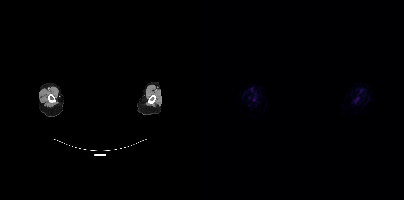
Coordinates are pixels of the whole 404×200 image, on the PET (right) panel. Small PSMA-avid foci (2 to 4 PET voxels across) near (center x, center y): (357, 100); (255, 99).
modality: PSMA PET/CT | tracer: 18F-PSMA | view: axial | PET matrix: 200×200 | redaction: rectangular block over head set to black